redaction: rectangular block over head set to black | modality: PSMA PET/CT | tracer: [18F]PSMA-1007 | view: axial | PET matrix: 200×200
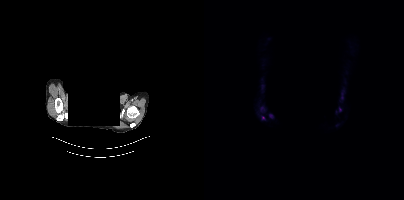
Coordinates are pixels of the whole 404×200 image, on the PET (right) panel. Small PSMA-avid foci (2 to 4 PET voxels across) near (center x, center y): (270, 115); (263, 117); (262, 108).